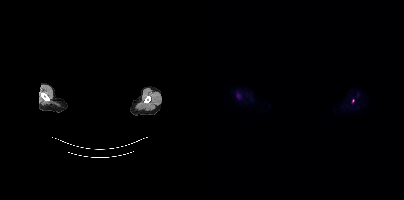
{"modality":"PSMA PET/CT","view":"axial","tracer":"18F","image_size":[404,200],"boxes_on":"pet_panel","coord_format":"x0,y0,x1,y1","lesion_bboxes":[],"small_foci_centers":[[353,100]],"de-identification":"rectangular block over head set to black"}